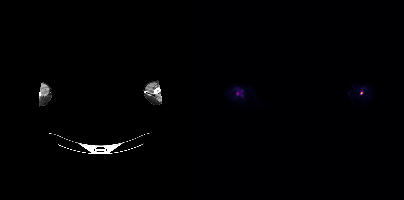
{"modality":"PSMA PET/CT","view":"axial","tracer":"18F","image_size":[404,200],"boxes_on":"pet_panel","coord_format":"x0,y0,x1,y1","deidentification":"privacy mask over head","lesion_bboxes":[],"small_foci_centers":[[361,92],[237,93]]}